modality: PSMA PET/CT | tracer: 18F-PSMA | view: axial
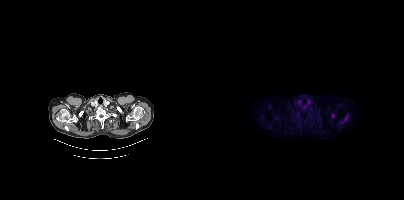
Coordinates are pixels of the whole 404×200 image, on the PET (right) panel. PSMA-avid tumor lesion bounding boxes (x1, y1, x2, y2): x1=341 y1=114 x2=348 y2=123; x1=332 y1=113 x2=334 y2=118.